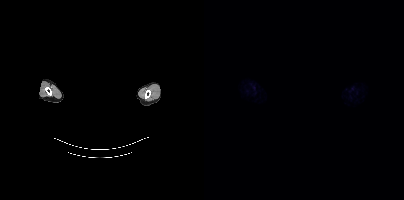
{"image_size":[404,200],"boxes_on":"pet_panel","coord_format":"x0,y0,x1,y1","psma_avid_lesions":false,"modality":"PSMA PET/CT","view":"axial","tracer":"18F-PSMA","redaction":"rectangular block over head set to black"}